Any black rectangle over the head is a privacy mask, not anatomy. Left: CT. Right: PSMA PET, same axial level, [18F]PSMA-1007 tracer. Acquired on GE Discovery 690. Slice position z = -40 mm. PET matrix 256×256, 2.7 mm in-plane voxel size.
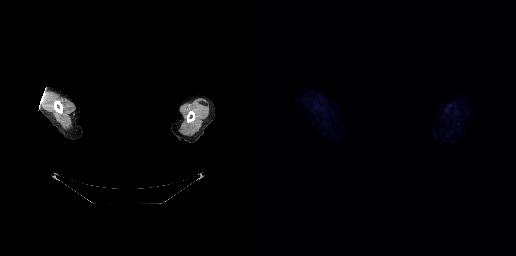
No tumor lesions annotated on this slice.